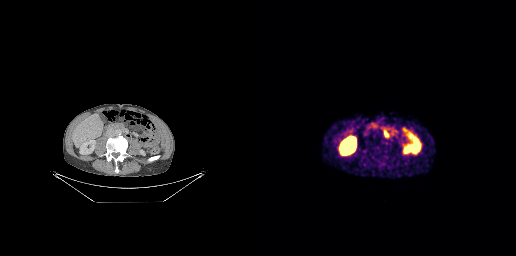
{"modality":"PSMA PET/CT","view":"axial","tracer":"[68Ga]Ga-PSMA-11","image_size":[516,256],"boxes_on":"pet_panel","coord_format":"x0,y0,x1,y1","psma_avid_lesions":false}